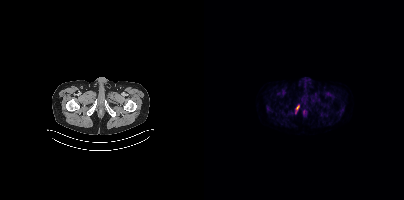
- Two-panel axial: CT | PSMA PET, 68Ga-PSMA tracer
- slice position z = -1776 mm
Findings: Coordinates are pixels of the whole 404×200 image, on the PET (right) panel. PSMA-avid tumor lesion bounding box (x1, y1, x2, y2): x1=296 y1=105 x2=299 y2=110.